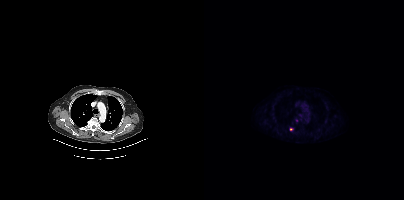
{"modality":"PSMA PET/CT","view":"axial","tracer":"18F-PSMA","image_size":[404,200],"boxes_on":"pet_panel","coord_format":"x0,y0,x1,y1","lesion_bboxes":[],"small_foci_centers":[[291,129]]}